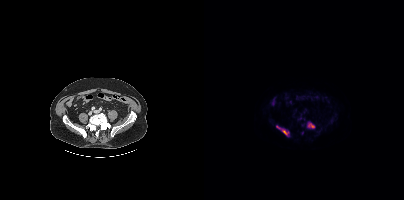
{"image_size":[404,200],"boxes_on":"pet_panel","coord_format":"x0,y0,x1,y1","lesion_bboxes":[[282,129,288,135],[308,123,314,127],[276,126,280,128]],"small_foci_centers":[[302,132]],"modality":"PSMA PET/CT","view":"axial","tracer":"18F"}